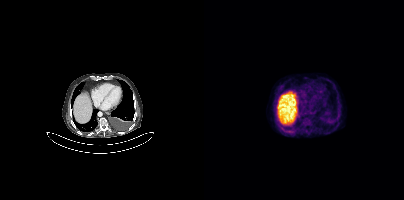
Technique: Two-panel axial: CT | PSMA PET, [18F]PSMA-1007 tracer. acquired on Siemens Biograph mCT Flow 20. slice position z = -1156 mm.
Findings: Negative for PSMA-avid disease on this slice.